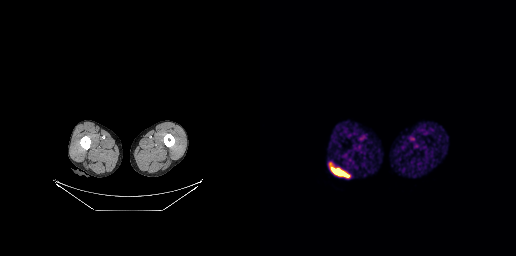
- Two-panel axial: CT | PSMA PET, [68Ga]Ga-PSMA-11 tracer
Findings: Negative for PSMA-avid disease on this slice.